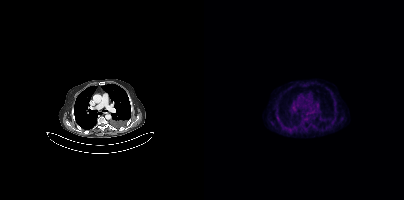
Findings: No tumor lesions annotated on this slice.
- Left: CT. Right: PSMA PET, same axial level, 18F-PSMA tracer
- slice 295 of 425
- PET matrix 200×200, 4.1 mm in-plane voxel size